- Left: CT. Right: PSMA PET, same axial level, [18F]PSMA-1007 tracer
- slice 144 of 407
- PET matrix 200×200, 4.1 mm in-plane voxel size
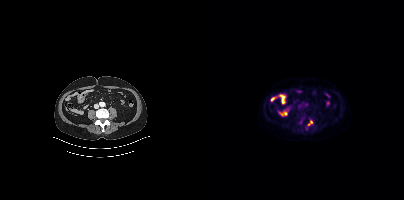
Findings: Coordinates are pixels of the whole 404×200 image, on the PET (right) panel. PSMA-avid tumor lesion bounding box (x0,y0,x1,y1): [308,121,312,125].